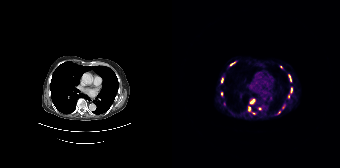
Technique: Left: CT. Right: PSMA PET, same axial level, 68Ga tracer. slice position z = -1162 mm. PET matrix 168×168, 4.1 mm in-plane voxel size.
Findings: Coordinates are pixels of the whole 340×168 image, on the PET (right) panel. (showing 10 of 14 foci) PSMA-avid tumor lesion bounding boxes (x0,y0,x1,y1): [250,99,254,103]; [289,75,291,81]; [221,78,223,82]; [291,88,292,92]. Small PSMA-avid foci (2 to 4 PET voxels across) near (center x, center y): (249, 108); (221, 93); (283, 107); (231, 64); (259, 108); (253, 113).